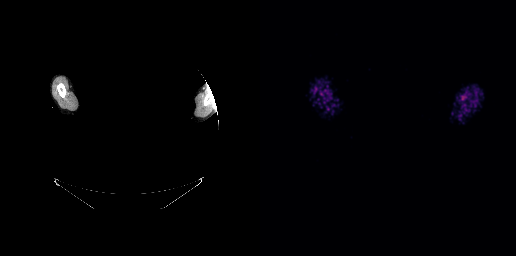
{"image_size":[516,256],"boxes_on":"pet_panel","coord_format":"x0,y0,x1,y1","psma_avid_lesions":false,"redaction":"head region blanked (face removed)","modality":"PSMA PET/CT","view":"axial","tracer":"[18F]PSMA-1007"}